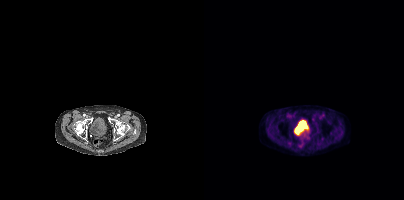
{"modality":"PSMA PET/CT","view":"axial","tracer":"18F-PSMA","image_size":[404,200],"boxes_on":"pet_panel","coord_format":"x0,y0,x1,y1","partial":true,"lesion_bboxes":[],"small_foci_centers":[[313,119],[304,135]]}